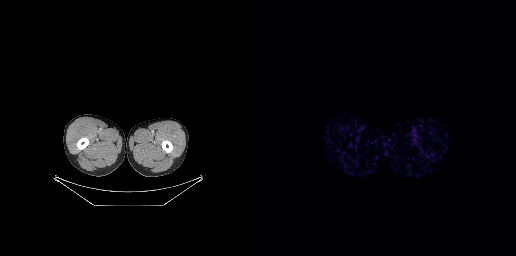
Negative for PSMA-avid disease on this slice.